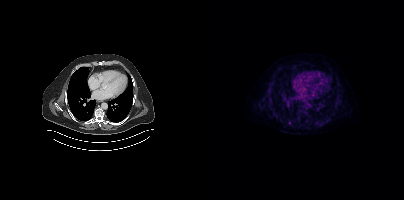
{"image_size":[404,200],"boxes_on":"pet_panel","coord_format":"x0,y0,x1,y1","lesion_bboxes":[],"small_foci_centers":[[281,120]],"modality":"PSMA PET/CT","view":"axial","tracer":"18F-PSMA"}